Two-panel axial: CT | PSMA PET, 18F tracer.
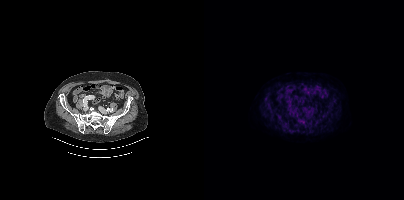
Coordinates are pixels of the whole 404×200 image, on the PET (right) panel. Small PSMA-avid focus (2 to 4 PET voxels across) near (center x, center y): (302, 121).